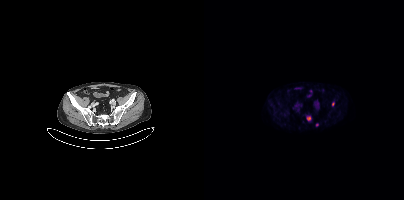
{"modality":"PSMA PET/CT","view":"axial","tracer":"18F-PSMA","image_size":[404,200],"boxes_on":"pet_panel","coord_format":"x0,y0,x1,y1","lesion_bboxes":[[307,116,310,120]],"small_foci_centers":[[333,103],[317,124]]}